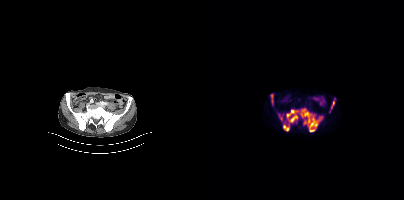
{"image_size":[404,200],"boxes_on":"pet_panel","coord_format":"x0,y0,x1,y1","partial":true,"lesion_bboxes":[[286,108,323,131],[283,124,289,131],[329,98,335,112],[271,94,272,98]],"small_foci_centers":[[281,118]],"modality":"PSMA PET/CT","view":"axial","tracer":"18F"}